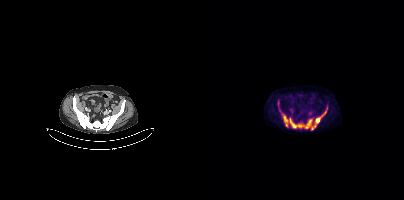
- Paired axial CT (left) and PSMA PET (right), 18F tracer
Findings: Coordinates are pixels of the whole 404×200 image, on the PET (right) panel. (showing 3 of 4 foci) PSMA-avid tumor lesion bounding boxes (x1, y1, x2, y2): x1=282 y1=114 x2=311 y2=128 / x1=315 y1=107 x2=327 y2=123 / x1=311 y1=125 x2=315 y2=129.